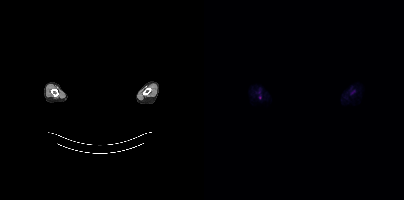
{"image_size":[404,200],"boxes_on":"pet_panel","coord_format":"x0,y0,x1,y1","lesion_bboxes":[],"small_foci_centers":[[259,97]],"modality":"PSMA PET/CT","view":"axial","tracer":"[18F]PSMA-1007","deidentification":"head region blacked out before release"}